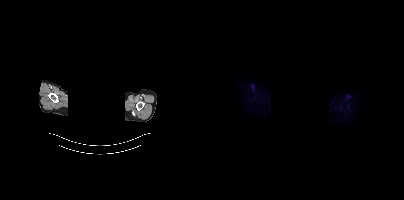
Technique: Paired axial CT (left) and PSMA PET (right), 18F-PSMA tracer.
Note: Privacy masking over the head, with the pixels inside a rectangle set to black.
Findings: No PSMA-avid tumor lesions on this slice.